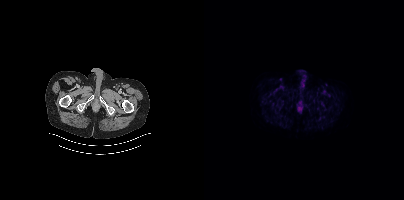
Negative for PSMA-avid disease on this slice.